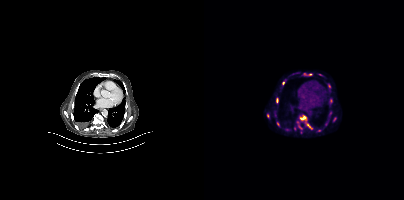
Coordinates are pixels of the whole 404×200 image, on the PET (right) panel. (showing 12 of 14 foci) PSMA-avid tumor lesion bounding boxes (x0, y0)-(x1, y1): (300, 115)-(313, 129); (303, 73)-(310, 75); (276, 98)-(278, 103); (282, 80)-(285, 85); (333, 117)-(336, 121). Small PSMA-avid foci (2 to 4 PET voxels across) near (center x, center y): (268, 115); (278, 123); (331, 100); (330, 113); (300, 127); (329, 87); (319, 130).